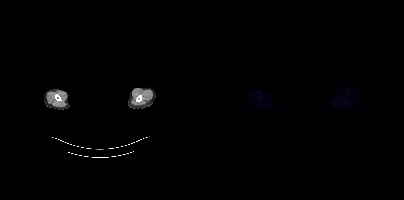
Technique: Paired axial CT (left) and PSMA PET (right), 18F-PSMA tracer. acquired on Siemens Biograph mCT Flow 20. slice position z = -888 mm. PET matrix 200×200, 4.1 mm in-plane voxel size.
Note: An anonymization step blacked out a rectangle over the head in this scan.
Findings: No PSMA-avid tumor lesions on this slice.